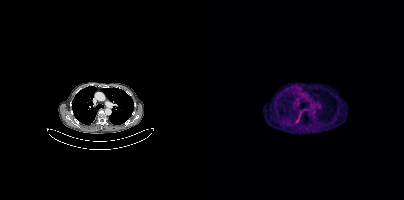
This slice has no annotated PSMA-avid lesion.